modality: PSMA PET/CT | tracer: [18F]PSMA-1007 | view: axial | PET matrix: 200×200
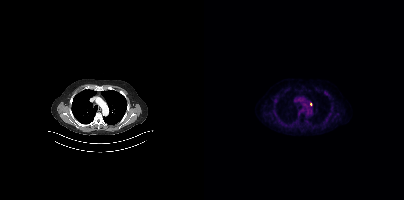
Coordinates are pixels of the whole 404×200 image, on the PET (right) panel. Small PSMA-avid focus (2 to 4 PET voxels across) near (center x, center y): (310, 104).